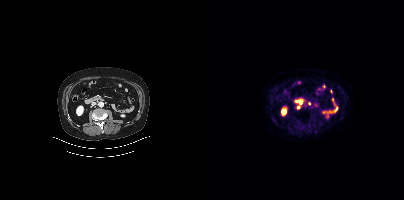
modality: PSMA PET/CT | tracer: 18F-PSMA | view: axial
Coordinates are pixels of the whole 404×200 image, on the PET (right) panel. Small PSMA-avid foci (2 to 4 PET voxels across) near (center x, center y): (301, 102); (297, 107); (309, 103).